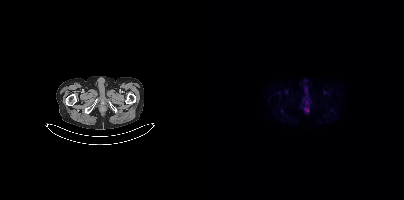
Findings: This slice has no annotated PSMA-avid lesion.
- Left: CT. Right: PSMA PET, same axial level, 18F tracer
- PET matrix 200×200, 4.1 mm in-plane voxel size